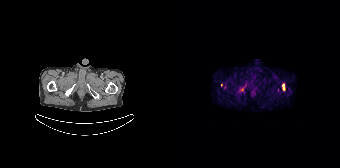
Technique: Left: CT. Right: PSMA PET, same axial level, 68Ga-PSMA tracer. acquired on Siemens Biograph 64-4R TruePoint. slice position z = -914 mm. PET matrix 168×168, 4.1 mm in-plane voxel size.
Findings: Coordinates are pixels of the whole 340×168 image, on the PET (right) panel. (showing 1 of 2 foci) PSMA-avid tumor lesion bounding box (x0,y0,x1,y1): [282,84,284,90].